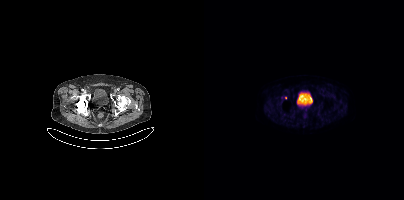
Paired axial CT (left) and PSMA PET (right), 18F tracer. PET matrix 200×200, 4.1 mm in-plane voxel size. Coordinates are pixels of the whole 404×200 image, on the PET (right) panel. Small PSMA-avid focus (2 to 4 PET voxels across) near (center x, center y): (285, 97).